- Left: CT. Right: PSMA PET, same axial level, [18F]PSMA-1007 tracer
- acquired on Siemens Biograph mCT Flow 20
- slice position z = -1551 mm
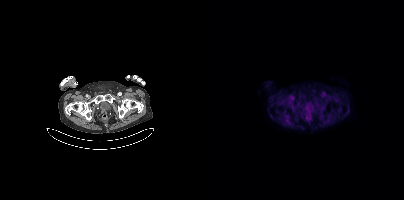
Findings: Negative for PSMA-avid disease on this slice.